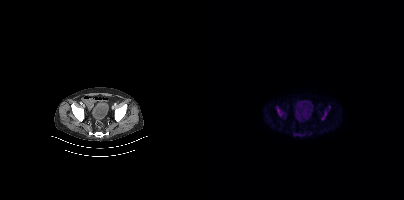
{"image_size":[404,200],"boxes_on":"pet_panel","coord_format":"x0,y0,x1,y1","lesion_bboxes":[[276,106,283,116],[321,110,329,120],[294,134,301,135]],"modality":"PSMA PET/CT","view":"axial","tracer":"18F-PSMA"}